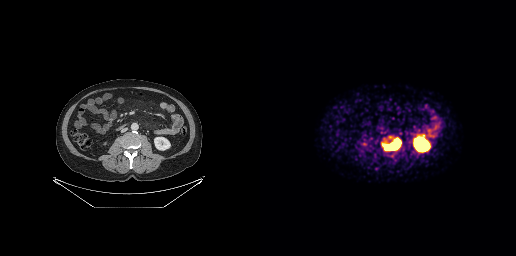
Left: CT. Right: PSMA PET, same axial level, 68Ga tracer. Acquired on GE Discovery 690. Slice 115 of 263. PET matrix 256×256, 2.7 mm in-plane voxel size. Coordinates are pixels of the whole 516×256 image, on the PET (right) panel. PSMA-avid tumor lesion bounding box (x0,y0,x1,y1): [383,138,400,149].